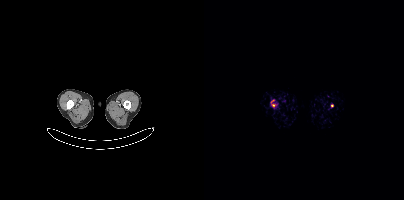
Coordinates are pixels of the whole 404×200 image, on the PET (right) panel. Small PSMA-avid foci (2 to 4 PET voxels across) near (center x, center y): (273, 105), (331, 105).